modality: PSMA PET/CT | tracer: 18F | view: axial | PET matrix: 200×200
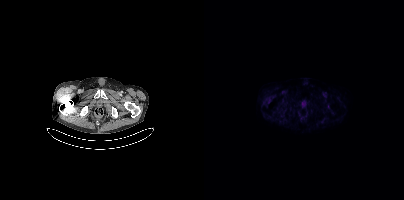
No tumor lesions annotated on this slice.